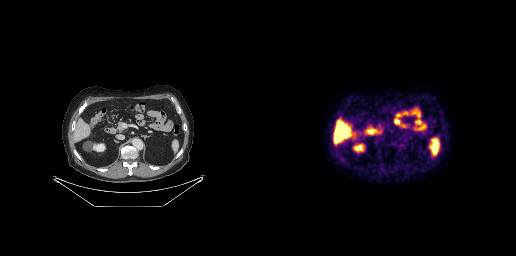
Findings: Negative for PSMA-avid disease on this slice.
Technique: Paired axial CT (left) and PSMA PET (right), [18F]PSMA-1007 tracer.